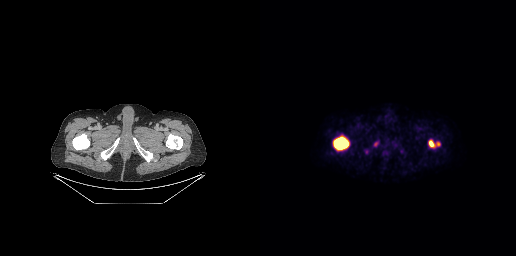
Left: CT. Right: PSMA PET, same axial level, 18F-PSMA tracer. Acquired on GE Discovery 690.
Coordinates are pixels of the whole 516×256 image, on the PET (right) panel. PSMA-avid tumor lesion bounding boxes:
| # | x0 | y0 | x1 | y1 |
|---|---|---|---|---|
| 1 | 333 | 136 | 349 | 150 |
| 2 | 428 | 139 | 440 | 147 |
Small PSMA-avid focus (2 to 4 PET voxels across) near (center x, center y): (376, 144).